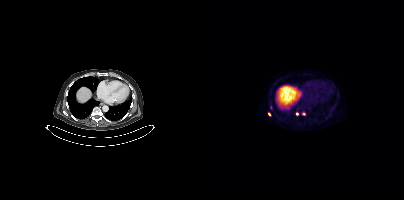
Left: CT. Right: PSMA PET, same axial level, [18F]PSMA-1007 tracer. Coordinates are pixels of the whole 404×200 image, on the PET (right) panel. Small PSMA-avid foci (2 to 4 PET voxels across) near (center x, center y): (271, 107); (297, 114); (269, 114); (304, 113).